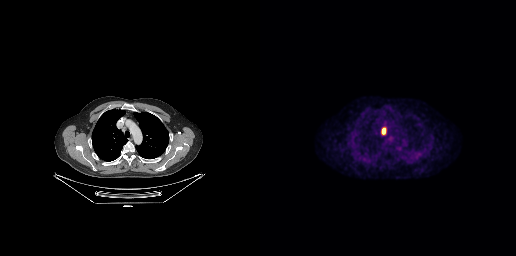
Left: CT. Right: PSMA PET, same axial level, 18F tracer. Acquired on GE Discovery 690. Coordinates are pixels of the whole 516×256 image, on the PET (right) panel. PSMA-avid tumor lesion bounding box (x0,y0,x1,y1): [382,128,385,134].